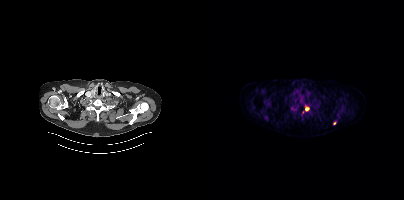
{"modality":"PSMA PET/CT","view":"axial","tracer":"18F","image_size":[404,200],"boxes_on":"pet_panel","coord_format":"x0,y0,x1,y1","partial":true,"lesion_bboxes":[[290,105,297,112],[300,97,304,103],[305,106,309,110]],"small_foci_centers":[[264,117],[344,110],[334,123]]}